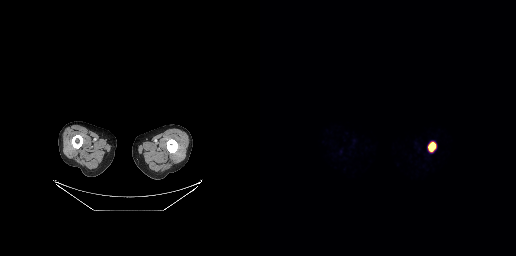
Coordinates are pixels of the whole 516×256 image, on the PET (right) panel. PSMA-avid tumor lesion bounding box (x1, y1, x2, y2): x1=429 y1=143 x2=435 y2=150.